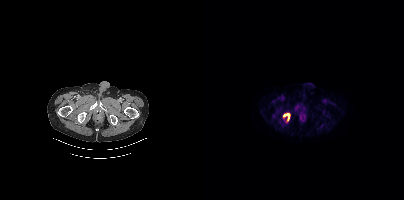
Left: CT. Right: PSMA PET, same axial level, 18F tracer. Acquired on Siemens Biograph mCT Flow 20. Slice 57 of 401. PET matrix 200×200, 4.1 mm in-plane voxel size.
Coordinates are pixels of the whole 404×200 image, on the PET (right) panel. PSMA-avid tumor lesion bounding boxes:
| # | x0 | y0 | x1 | y1 |
|---|---|---|---|---|
| 1 | 284 | 113 | 289 | 120 |